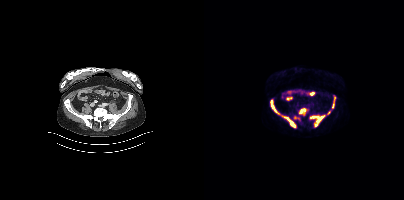
- Left: CT. Right: PSMA PET, same axial level, 18F-PSMA tracer
- acquired on Siemens Biograph mCT Flow 20
- PET matrix 200×200, 4.1 mm in-plane voxel size
Findings: Coordinates are pixels of the whole 404×200 image, on the PET (right) panel. (showing 6 of 7 foci) PSMA-avid tumor lesion bounding boxes (x1, y1, x2, y2): x1=311 y1=115 x2=325 y2=126 | x1=284 y1=117 x2=295 y2=127 | x1=271 y1=100 x2=280 y2=114 | x1=299 y1=108 x2=305 y2=113 | x1=332 y1=97 x2=335 y2=107. Small PSMA-avid focus (2 to 4 PET voxels across) near (center x, center y): (328, 112).